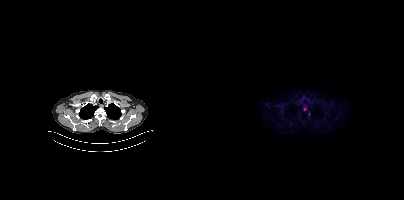
Two-panel axial: CT | PSMA PET, 18F tracer. Acquired on Siemens Biograph mCT Flow 20. Only PSMA-avid lesion pieces thinner than 2 PET voxels on this slice (not listed).